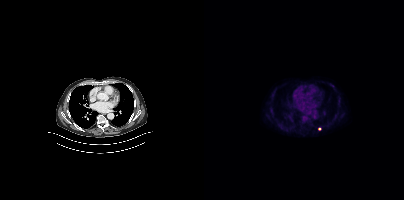
Only PSMA-avid lesion pieces thinner than 2 PET voxels on this slice (not listed).
modality: PSMA PET/CT | tracer: 18F | view: axial | PET matrix: 200×200